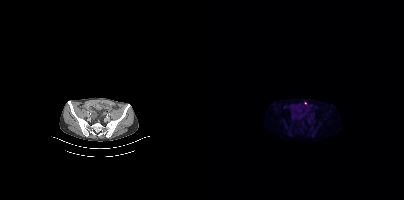
Coordinates are pixels of the whole 404×200 image, on the PET (right) panel. Small PSMA-avid focus (2 to 4 PET voxels across) near (center x, center y): (305, 103).
modality: PSMA PET/CT | tracer: 18F-PSMA | view: axial